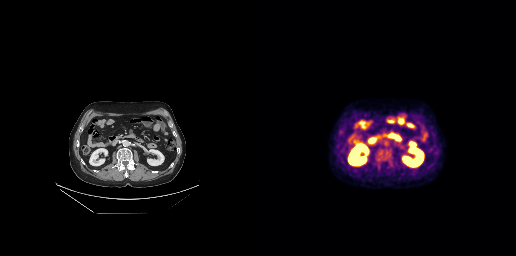
Findings: Negative for PSMA-avid disease on this slice.
- Two-panel axial: CT | PSMA PET, 18F-PSMA tracer